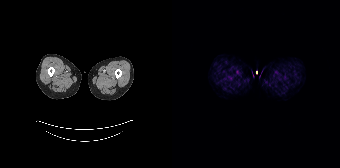
No tumor lesions annotated on this slice. Paired axial CT (left) and PSMA PET (right), 68Ga tracer. Slice 27 of 195. PET matrix 168×168, 4.1 mm in-plane voxel size.